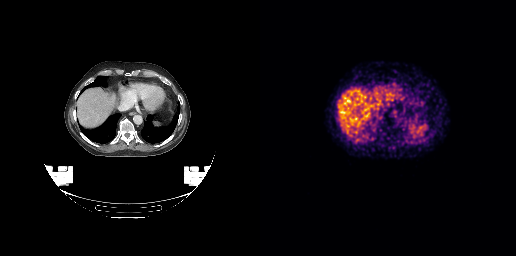
Negative for PSMA-avid disease on this slice.